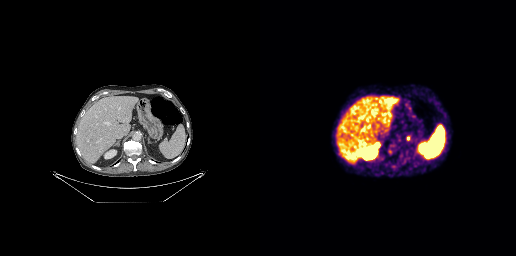
Paired axial CT (left) and PSMA PET (right), [68Ga]Ga-PSMA-11 tracer. Slice position z = -602 mm. PET matrix 256×256, 2.7 mm in-plane voxel size. Only PSMA-avid lesion pieces thinner than 2 PET voxels on this slice (not listed).